Technique: Left: CT. Right: PSMA PET, same axial level, 18F-PSMA tracer.
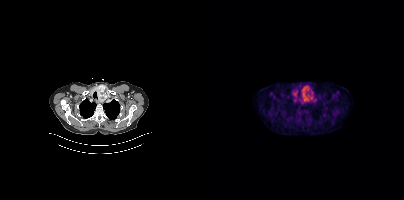
Findings: Negative for PSMA-avid disease on this slice.